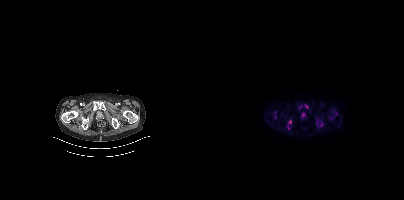
- Paired axial CT (left) and PSMA PET (right), [18F]PSMA-1007 tracer
- slice 67 of 415
- PET matrix 200×200, 4.1 mm in-plane voxel size
Findings: Coordinates are pixels of the whole 404×200 image, on the PET (right) panel. (showing 9 of 10 foci) PSMA-avid tumor lesion bounding boxes (x0, y0)-(x1, y1): (288, 120)-(291, 124); (304, 104)-(308, 108); (302, 113)-(305, 117). Small PSMA-avid foci (2 to 4 PET voxels across) near (center x, center y): (321, 124); (300, 106); (331, 118); (288, 128); (336, 113); (316, 122).